modality: PSMA PET/CT | tracer: 18F | view: axial | PET matrix: 200×200 | deidentification: privacy mask over head
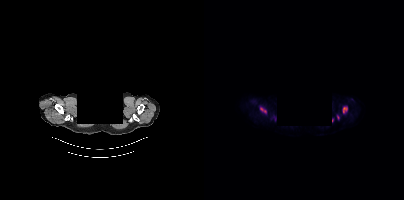
Coordinates are pixels of the whole 404×200 image, on the PET (right) panel. (showing 3 of 5 foci) PSMA-avid tumor lesion bounding boxes (x0,y0,x1,y1): [260,107,266,112]; [343,107,347,112]. Small PSMA-avid focus (2 to 4 PET voxels across) near (center x, center y): (337, 117).